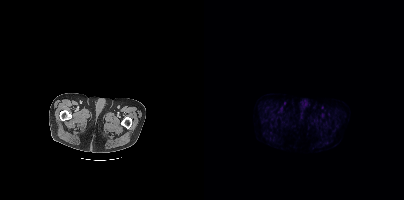
Technique: Left: CT. Right: PSMA PET, same axial level, 18F-PSMA tracer. acquired on Siemens Biograph mCT Flow 20. PET matrix 200×200, 4.1 mm in-plane voxel size.
Findings: This slice has no annotated PSMA-avid lesion.